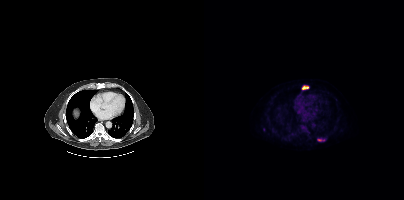
Coordinates are pixels of the whole 404×200 image, on the PET (right) panel. PSMA-avid tumor lesion bounding boxes:
| # | x0 | y0 | x1 | y1 |
|---|---|---|---|---|
| 1 | 302 | 85 | 308 | 89 |
| 2 | 317 | 139 | 324 | 141 |
Small PSMA-avid focus (2 to 4 PET voxels across) near (center x, center y): (263, 129).
Two-panel axial: CT | PSMA PET, 18F-PSMA tracer.